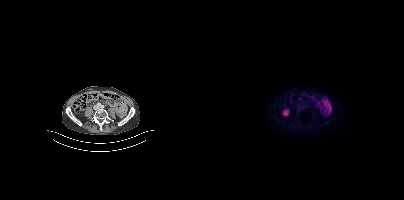
{"modality":"PSMA PET/CT","view":"axial","tracer":"[18F]PSMA-1007","image_size":[404,200],"boxes_on":"pet_panel","coord_format":"x0,y0,x1,y1","psma_avid_lesions":false}